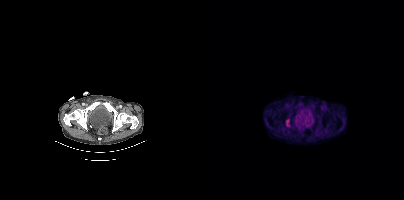
Left: CT. Right: PSMA PET, same axial level, 18F tracer. Slice 54 of 403. PET matrix 200×200, 4.1 mm in-plane voxel size.
Coordinates are pixels of the whole 404×200 image, on the PET (right) panel. PSMA-avid tumor lesion bounding boxes:
| # | x0 | y0 | x1 | y1 |
|---|---|---|---|---|
| 1 | 286 | 120 | 289 | 126 |